Technique: Left: CT. Right: PSMA PET, same axial level, 18F-PSMA tracer.
Note: Face de-identified by blanking a block of the head.
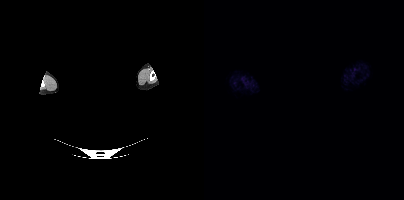
Findings: Negative for PSMA-avid disease on this slice.